Technique: Paired axial CT (left) and PSMA PET (right), 68Ga-PSMA tracer. acquired on Siemens Biograph 64-4R TruePoint. slice 153 of 165.
Note: Face de-identified by blanking a block of the head.
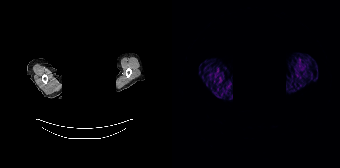
Findings: No PSMA-avid tumor lesions on this slice.